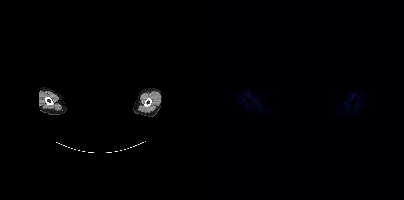
Findings: No PSMA-avid tumor lesions on this slice.
- Paired axial CT (left) and PSMA PET (right), 18F-PSMA tracer
- facial anatomy redacted by setting a rectangular region of the head to black